Two-panel axial: CT | PSMA PET, 68Ga-PSMA tracer. Slice 169 of 263. PET matrix 256×256, 2.7 mm in-plane voxel size.
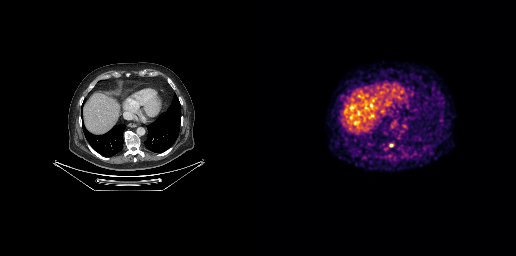
Coordinates are pixels of the whole 516×256 image, on the PET (right) panel. PSMA-avid tumor lesion bounding boxes:
| # | x0 | y0 | x1 | y1 |
|---|---|---|---|---|
| 1 | 389 | 143 | 393 | 147 |